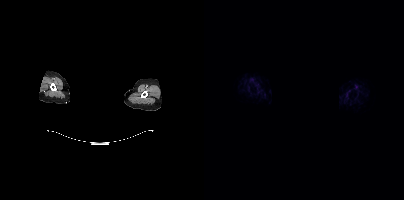
Face de-identified by blanking a block of the head.
No tumor lesions annotated on this slice.